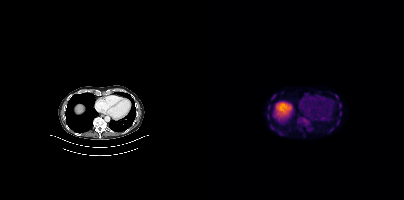
{"modality":"PSMA PET/CT","view":"axial","tracer":"18F","image_size":[404,200],"boxes_on":"pet_panel","coord_format":"x0,y0,x1,y1","lesion_bboxes":[[272,94,275,98],[339,103,341,107],[268,105,270,109],[270,125,273,129],[339,111,341,115]]}